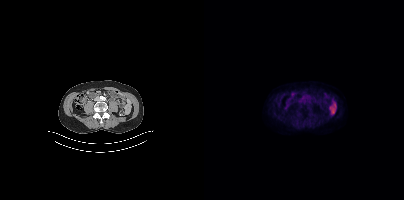
No PSMA-avid tumor lesions on this slice.